Technique: Left: CT. Right: PSMA PET, same axial level, 18F tracer. acquired on Siemens Biograph mCT Flow 20. slice position z = -1394 mm. PET matrix 200×200, 4.1 mm in-plane voxel size.
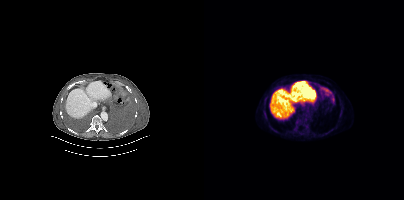
Findings: Coordinates are pixels of the whole 404×200 image, on the PET (right) panel. PSMA-avid tumor lesion bounding boxes (x0, y0)-(x1, y1): (319, 87)-(332, 95) / (331, 96)-(334, 102). Small PSMA-avid focus (2 to 4 PET voxels across) near (center x, center y): (302, 103).